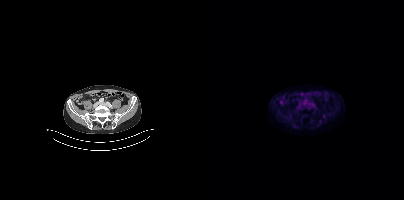
{"modality":"PSMA PET/CT","view":"axial","tracer":"[18F]PSMA-1007","image_size":[404,200],"boxes_on":"pet_panel","coord_format":"x0,y0,x1,y1","lesion_bboxes":[[292,124,296,127]],"small_foci_centers":[[323,115]]}